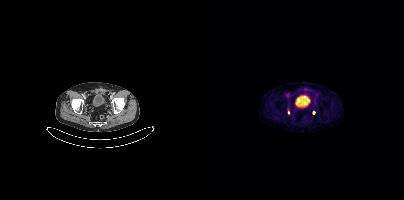
{"modality":"PSMA PET/CT","view":"axial","tracer":"18F-PSMA","image_size":[404,200],"boxes_on":"pet_panel","coord_format":"x0,y0,x1,y1","lesion_bboxes":[],"small_foci_centers":[[313,112],[288,112]]}